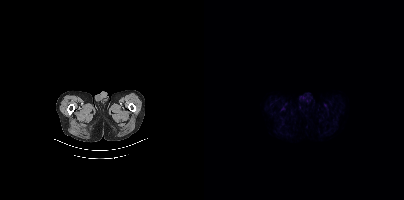
No tumor lesions annotated on this slice. Left: CT. Right: PSMA PET, same axial level, [18F]PSMA-1007 tracer. Acquired on Siemens Biograph mCT Flow 20.